Paired axial CT (left) and PSMA PET (right), [18F]PSMA-1007 tracer. Acquired on Siemens Biograph mCT Flow 20. Slice 61 of 415.
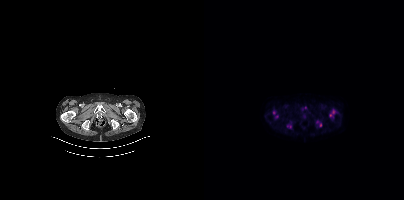
Coordinates are pixels of the whole 404×200 image, on the PET (right) panel. (showing 5 of 6 foci) PSMA-avid tumor lesion bounding boxes (x0, y0)-(x1, y1): (329, 110)-(334, 118) | (316, 121)-(322, 127) | (287, 124)-(291, 127). Small PSMA-avid foci (2 to 4 PET voxels across) near (center x, center y): (273, 112) | (276, 116).